- Two-panel axial: CT | PSMA PET, [68Ga]Ga-PSMA-11 tracer
- slice 160 of 409
- PET matrix 200×200, 4.1 mm in-plane voxel size
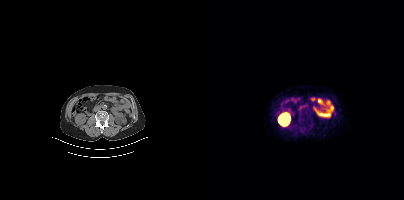
Findings: Negative for PSMA-avid disease on this slice.